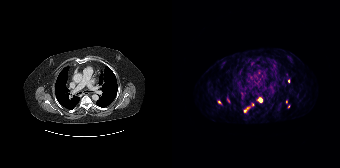
- Left: CT. Right: PSMA PET, same axial level, 68Ga tracer
- slice position z = -1018 mm
Findings: Coordinates are pixels of the whole 340×168 image, on the PET (right) panel. (showing 6 of 9 foci) PSMA-avid tumor lesion bounding boxes (x1, y1, x2, y2): x1=258 y1=97 x2=262 y2=102 | x1=227 y1=98 x2=229 y2=102. Small PSMA-avid foci (2 to 4 PET voxels across) near (center x, center y): (219, 102) | (245, 111) | (286, 101) | (288, 106).